Technique: Paired axial CT (left) and PSMA PET (right), 18F-PSMA tracer. acquired on Siemens Biograph mCT Flow 20.
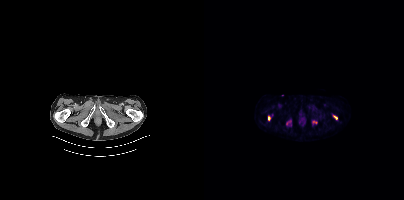
Findings: Coordinates are pixels of the whole 404×200 image, on the PET (right) panel. PSMA-avid tumor lesion bounding box (x1, y1, x2, y2): x1=313 y1=121 x2=317 y2=123. Small PSMA-avid foci (2 to 4 PET voxels across) near (center x, center y): (335, 117) / (269, 117).